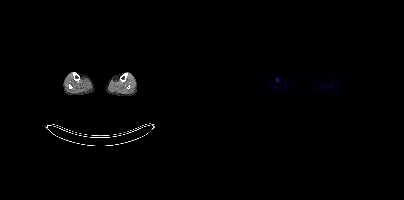
Left: CT. Right: PSMA PET, same axial level, 18F tracer. Slice 206 of 963. PET matrix 200×200, 4.1 mm in-plane voxel size. Only PSMA-avid lesion pieces thinner than 2 PET voxels on this slice (not listed).